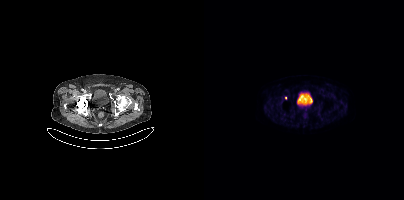
Technique: Left: CT. Right: PSMA PET, same axial level, 18F-PSMA tracer. acquired on Siemens Biograph mCT Flow 20. PET matrix 200×200, 4.1 mm in-plane voxel size.
Findings: Coordinates are pixels of the whole 404×200 image, on the PET (right) panel. Small PSMA-avid focus (2 to 4 PET voxels across) near (center x, center y): (285, 98).